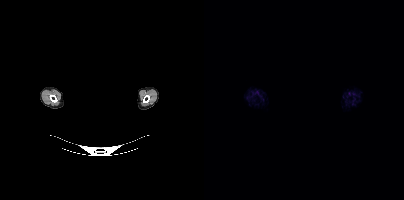
Face de-identified by blanking a block of the head.
This slice has no annotated PSMA-avid lesion.